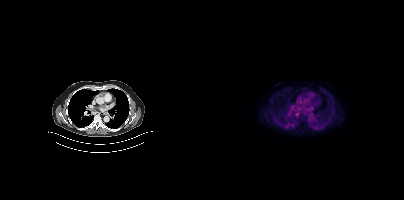
{"modality":"PSMA PET/CT","view":"axial","tracer":"18F-PSMA","image_size":[404,200],"boxes_on":"pet_panel","coord_format":"x0,y0,x1,y1","lesion_bboxes":[],"small_foci_centers":[[293,125]]}